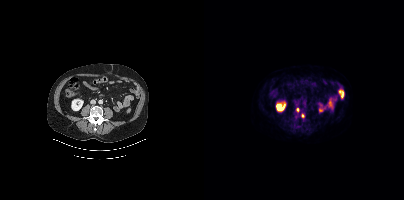
Findings: Coordinates are pixels of the whole 404×200 image, on the PET (right) panel. Small PSMA-avid foci (2 to 4 PET voxels across) near (center x, center y): (297, 109); (302, 115).
Technique: Paired axial CT (left) and PSMA PET (right), 18F-PSMA tracer. acquired on Siemens Biograph mCT Flow 20. PET matrix 200×200, 4.1 mm in-plane voxel size.